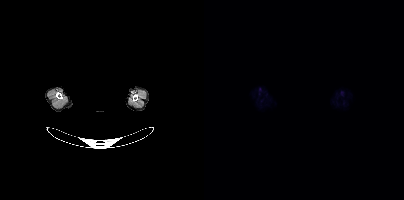
modality: PSMA PET/CT | tracer: 18F | view: axial | PET matrix: 200×200 | redaction: facial region redacted
This slice has no annotated PSMA-avid lesion.